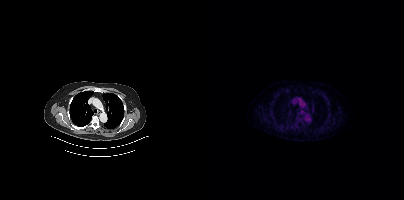
{"image_size":[404,200],"boxes_on":"pet_panel","coord_format":"x0,y0,x1,y1","psma_avid_lesions":false,"modality":"PSMA PET/CT","view":"axial","tracer":"[18F]PSMA-1007"}